Technique: Left: CT. Right: PSMA PET, same axial level, 18F tracer. acquired on GE Discovery 690. slice position z = -455 mm. PET matrix 256×256, 2.7 mm in-plane voxel size.
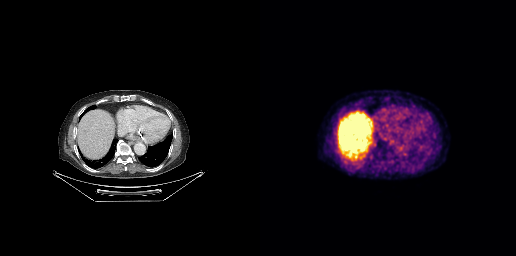
Findings: No tumor lesions annotated on this slice.